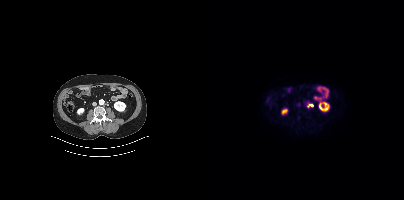
{"modality":"PSMA PET/CT","view":"axial","tracer":"18F-PSMA","image_size":[404,200],"boxes_on":"pet_panel","coord_format":"x0,y0,x1,y1","lesion_bboxes":[[307,103,313,107]]}